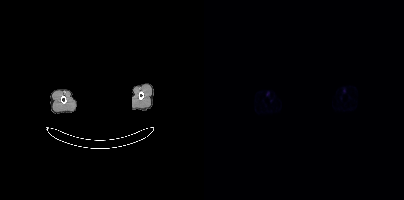
No PSMA-avid tumor lesions on this slice. A rectangle over the head was blacked out to remove identifiable facial features. Paired axial CT (left) and PSMA PET (right), 68Ga tracer.